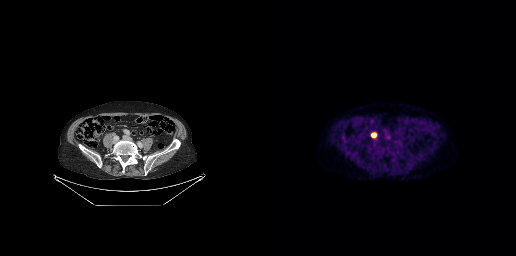
Coordinates are pixels of the whole 516×256 image, on the PET (right) panel. PSMA-avid tumor lesion bounding box (x0, y0)-(x1, y1): (371, 133)-(376, 137).
modality: PSMA PET/CT | tracer: [18F]PSMA-1007 | view: axial | PET matrix: 256×256